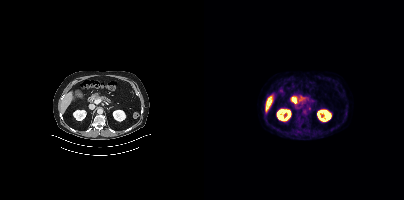
Left: CT. Right: PSMA PET, same axial level, 18F tracer. Acquired on Siemens Biograph mCT Flow 20. Slice 219 of 413. No PSMA-avid tumor lesions on this slice.